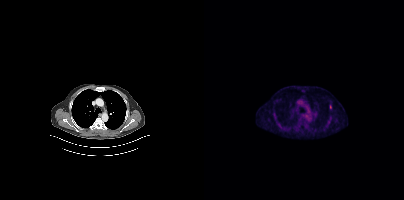
Technique: Two-panel axial: CT | PSMA PET, 18F-PSMA tracer. slice position z = -531 mm.
Findings: Coordinates are pixels of the whole 404×200 image, on the PET (right) panel. Small PSMA-avid focus (2 to 4 PET voxels across) near (center x, center y): (330, 106).